Paired axial CT (left) and PSMA PET (right), 68Ga tracer. Acquired on Siemens Biograph mCT Flow 20. Slice 182 of 429.
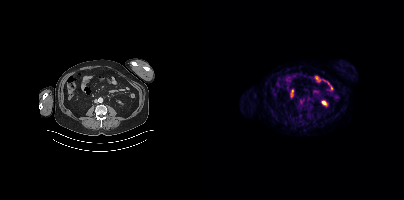
No tumor lesions annotated on this slice.